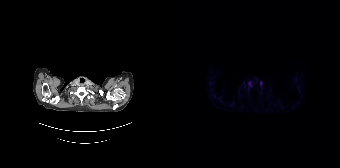
Paired axial CT (left) and PSMA PET (right), [18F]PSMA-1007 tracer. Slice position z = -1035 mm. Negative for PSMA-avid disease on this slice.